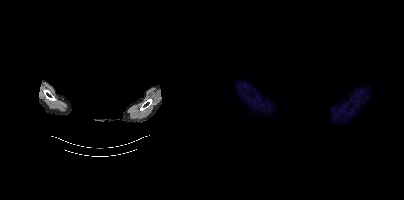
Two-panel axial: CT | PSMA PET, 68Ga tracer. Slice 369 of 405. PET matrix 200×200, 4.1 mm in-plane voxel size. De-identified by setting a box covering the face to black before release. This slice has no annotated PSMA-avid lesion.